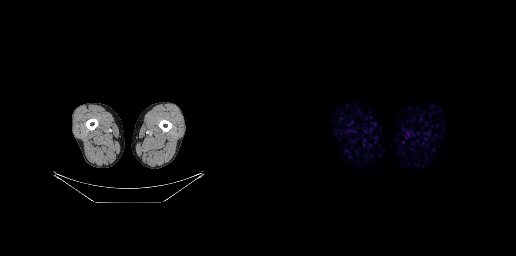
This slice has no annotated PSMA-avid lesion.